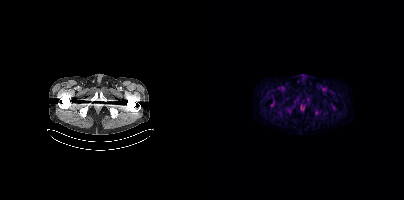
Paired axial CT (left) and PSMA PET (right), [18F]PSMA-1007 tracer. Acquired on Siemens Biograph mCT Flow 20. Negative for PSMA-avid disease on this slice.